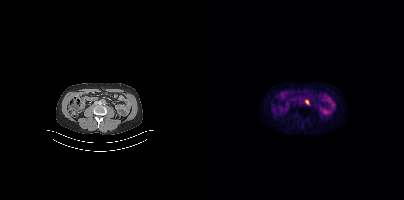
Coordinates are pixels of the whole 404×200 image, on the PET (right) panel. PSMA-avid tumor lesion bounding box (x1, y1, x2, y2): x1=305 y1=100 x2=308 y2=104.